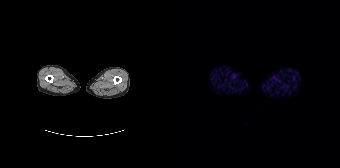
Negative for PSMA-avid disease on this slice.
modality: PSMA PET/CT | tracer: 68Ga | view: axial